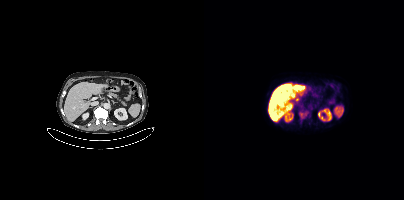
Left: CT. Right: PSMA PET, same axial level, 18F-PSMA tracer. Acquired on Siemens Biograph mCT Flow 20. Slice position z = -748 mm. PET matrix 200×200, 4.1 mm in-plane voxel size.
Coordinates are pixels of the whole 404×200 image, on the PET (right) panel. PSMA-avid tumor lesion bounding boxes:
| # | x0 | y0 | x1 | y1 |
|---|---|---|---|---|
| 1 | 300 | 113 | 302 | 117 |